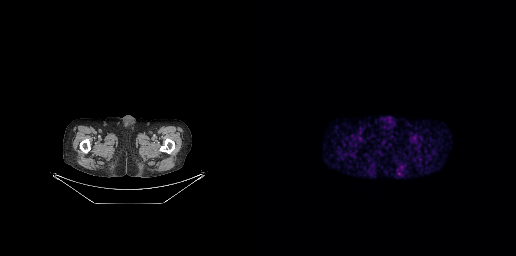
Technique: Two-panel axial: CT | PSMA PET, 68Ga tracer. slice position z = -870 mm.
Findings: No tumor lesions annotated on this slice.